- Two-panel axial: CT | PSMA PET, 68Ga tracer
- acquired on Siemens Biograph mCT Flow 20
- PET matrix 200×200, 4.1 mm in-plane voxel size
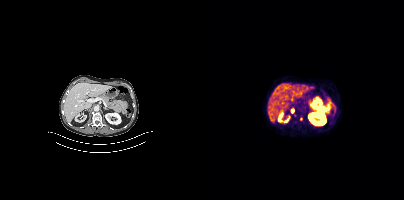
Findings: Coordinates are pixels of the whole 404×200 image, on the PET (right) panel. (showing 1 of 2 foci) Small PSMA-avid focus (2 to 4 PET voxels across) near (center x, center y): (292, 111).